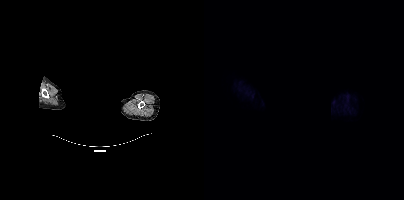
Technique: Left: CT. Right: PSMA PET, same axial level, 18F tracer. acquired on Siemens Biograph mCT Flow 20.
Note: Head region blanked for anonymization (face removed).
Findings: Negative for PSMA-avid disease on this slice.